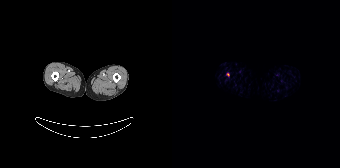
Left: CT. Right: PSMA PET, same axial level, [18F]PSMA-1007 tracer. Acquired on Siemens Biograph 64-4R TruePoint. Coordinates are pixels of the whole 340×168 image, on the PET (right) panel. Small PSMA-avid focus (2 to 4 PET voxels across) near (center x, center y): (228, 74).